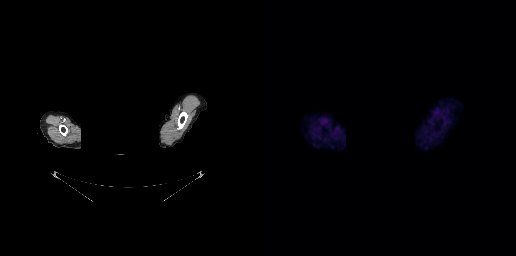
Findings: This slice has no annotated PSMA-avid lesion.
- face de-identified by blanking a block of the head
- Paired axial CT (left) and PSMA PET (right), 18F-PSMA tracer
- slice 246 of 263